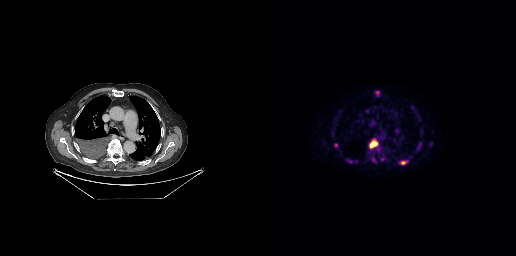
Coordinates are pixels of the whole 516×256 image, on the PET (right) panel. (showing 6 of 8 foci) PSMA-avid tumor lesion bounding boxes (x0, y0)-(x1, y1): (369, 139)-(378, 148) / (400, 161)-(407, 164) / (365, 109)-(369, 112) / (334, 143)-(337, 147). Small PSMA-avid foci (2 to 4 PET voxels across) near (center x, center y): (350, 161) / (377, 92).